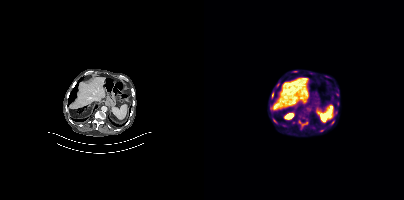
Coordinates are pixels of the whole 404×200 image, on the PET (right) panel. PSMA-avid tumor lesion bounding box (x0, y0)-(x1, y1): (271, 92)-(274, 97). Small PSMA-avid focus (2 to 4 PET voxels across) near (center x, center y): (332, 122).
modality: PSMA PET/CT | tracer: 18F-PSMA | view: axial